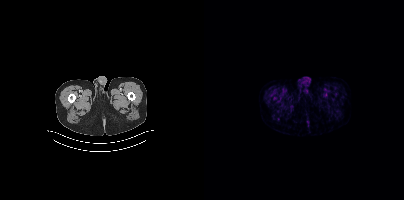
Coordinates are pixels of the whole 404×200 image, on the PET (right) panel. Small PSMA-avid focus (2 to 4 PET voxels across) near (center x, center y): (274, 98). Two-panel axial: CT | PSMA PET, 18F tracer. Slice position z = -1550 mm.